Technique: Left: CT. Right: PSMA PET, same axial level, 18F-PSMA tracer. acquired on Siemens Biograph mCT Flow 20. slice 105 of 454.
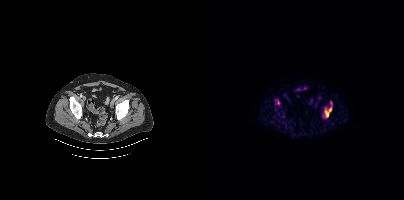
Findings: Coordinates are pixels of the whole 404×200 image, on the PET (right) panel. PSMA-avid tumor lesion bounding box (x0,y0,x1,y1): [324,106,331,117]. Small PSMA-avid foci (2 to 4 PET voxels across) near (center x, center y): (278, 102), (331, 103).